modality: PSMA PET/CT | tracer: 18F | view: axial | PET matrix: 200×200
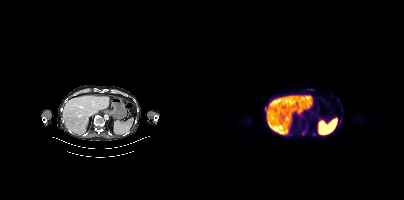
Coordinates are pixels of the whole 404×200 image, on the PET (right) panel. (showing 8 of 9 foci) PSMA-avid tumor lesion bounding boxes (x0,y0,x1,y1): [306,88,314,91], [302,130,305,135], [265,107,267,112], [339,118,341,123]. Small PSMA-avid foci (2 to 4 PET voxels across) near (center x, center y): (299, 122), (306, 126), (313, 134), (341, 110).